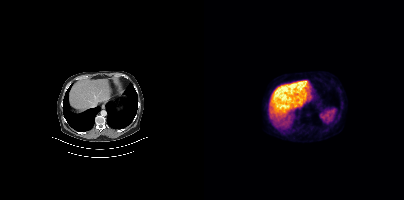
No tumor lesions annotated on this slice.